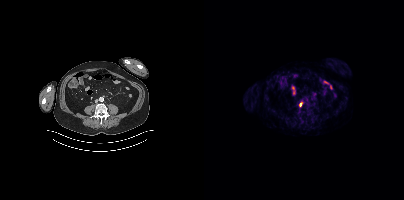
Coordinates are pixels of the whole 404×200 image, on the PET (right) panel. Small PSMA-avid focus (2 to 4 PET voxels across) near (center x, center y): (300, 104). Left: CT. Right: PSMA PET, same axial level, 68Ga-PSMA tracer. Acquired on Siemens Biograph mCT Flow 20.